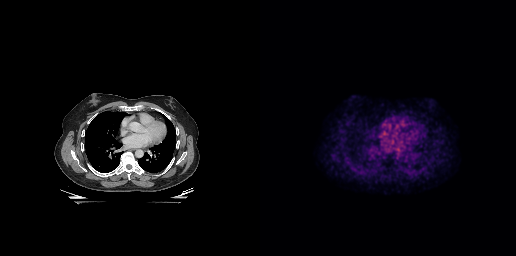
modality: PSMA PET/CT | tracer: 18F-PSMA | view: axial
No tumor lesions annotated on this slice.